Left: CT. Right: PSMA PET, same axial level, 18F tracer. Slice position z = -590 mm. PET matrix 256×256, 2.7 mm in-plane voxel size.
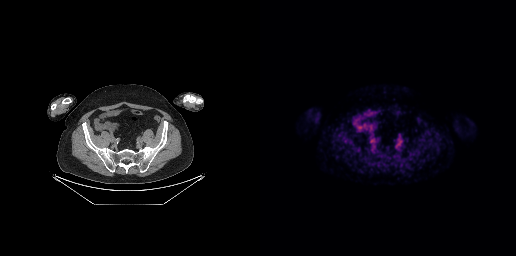
No PSMA-avid tumor lesions on this slice.